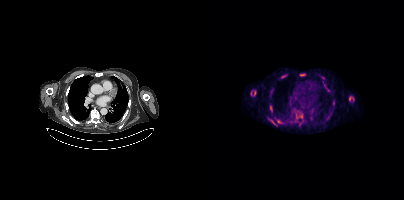
Coordinates are pixels of the whole 404×200 image, on the PET (right) panel. PSMA-avid tumor lesion bounding boxes (partial; 1 more focus not listed):
| # | x0 | y0 | x1 | y1 |
|---|---|---|---|---|
| 1 | 349 | 96 | 354 | 101 |
| 2 | 250 | 90 | 255 | 95 |
| 3 | 270 | 106 | 272 | 112 |
| 4 | 269 | 119 | 276 | 125 |
| 5 | 300 | 74 | 304 | 75 |
Small PSMA-avid foci (2 to 4 PET voxels across) near (center x, center y): (301, 116); (278, 121).
Left: CT. Right: PSMA PET, same axial level, 18F tracer. Slice 286 of 401.